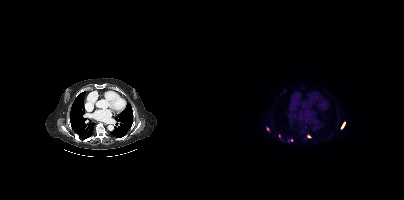
Technique: Two-panel axial: CT | PSMA PET, 18F-PSMA tracer.
Findings: Coordinates are pixels of the whole 404×200 image, on the PET (right) panel. PSMA-avid tumor lesion bounding boxes (x1, y1, x2, y2): x1=341 y1=122 x2=345 y2=128 / x1=307 y1=134 x2=311 y2=138. Small PSMA-avid foci (2 to 4 PET voxels across) near (center x, center y): (267, 128) / (279, 136) / (291, 140) / (288, 140).